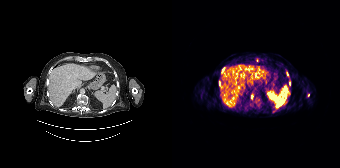
Technique: Left: CT. Right: PSMA PET, same axial level, 68Ga-PSMA tracer. acquired on Siemens Biograph 64-4R TruePoint.
Findings: Coordinates are pixels of the whole 340×168 image, on the PET (right) panel. (showing 6 of 7 foci) PSMA-avid tumor lesion bounding boxes (x1, y1, x2, y2): x1=222 y1=68 x2=224 y2=72 / x1=219 y1=81 x2=220 y2=85. Small PSMA-avid foci (2 to 4 PET voxels across) near (center x, center y): (251, 96) / (289, 83) / (287, 73) / (308, 95).